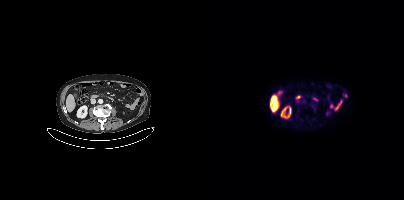
Negative for PSMA-avid disease on this slice.